- Paired axial CT (left) and PSMA PET (right), 18F tracer
- slice 224 of 401
- PET matrix 200×200, 4.1 mm in-plane voxel size
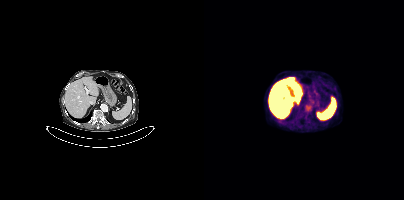
Findings: This slice has no annotated PSMA-avid lesion.